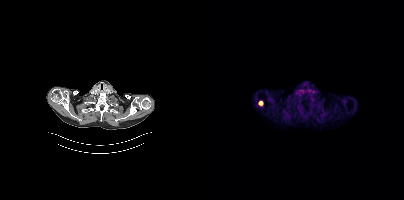
- Left: CT. Right: PSMA PET, same axial level, 18F-PSMA tracer
Findings: Coordinates are pixels of the whole 404×200 image, on the PET (right) panel. PSMA-avid tumor lesion bounding box (x0,y0,x1,y1): [259,101,262,105].